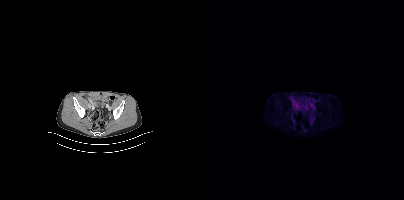
No PSMA-avid tumor lesions on this slice.